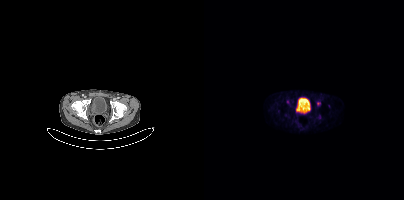
Only PSMA-avid lesion pieces thinner than 2 PET voxels on this slice (not listed).